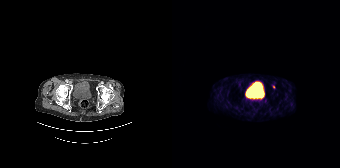
Left: CT. Right: PSMA PET, same axial level, [68Ga]Ga-PSMA-11 tracer. Acquired on Siemens Biograph 64-4R TruePoint. PET matrix 168×168, 4.1 mm in-plane voxel size. Only PSMA-avid lesion pieces thinner than 2 PET voxels on this slice (not listed).